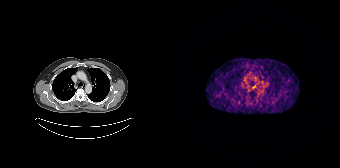
{"modality":"PSMA PET/CT","view":"axial","tracer":"68Ga-PSMA","image_size":[340,168],"boxes_on":"pet_panel","coord_format":"x0,y0,x1,y1","psma_avid_lesions":false}